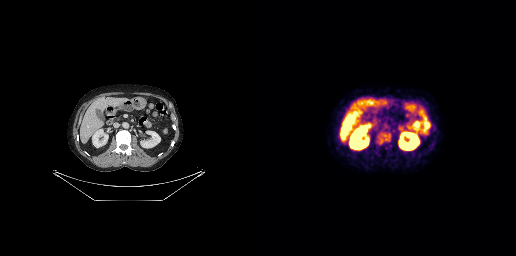
modality: PSMA PET/CT | tracer: 18F-PSMA | view: axial | PET matrix: 256×256
Coordinates are pixels of the whole 516×256 image, on the PET (right) panel. (showing 2 of 3 foci) PSMA-avid tumor lesion bounding boxes (x1, y1, x2, y2): x1=383 y1=134 x2=390 y2=140 / x1=380 y1=138 x2=383 y2=143.